modality: PSMA PET/CT | tracer: 18F | view: axial
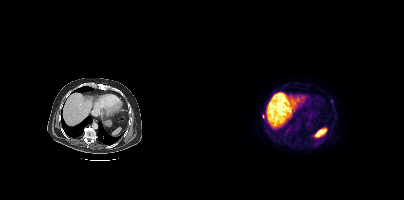
Coordinates are pixels of the whole 404×200 image, on the PET (right) panel. Small PSMA-avid focus (2 to 4 PET voxels across) near (center x, center y): (263, 116).